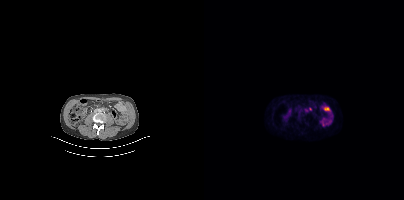
{"modality":"PSMA PET/CT","view":"axial","tracer":"[18F]PSMA-1007","image_size":[404,200],"boxes_on":"pet_panel","coord_format":"x0,y0,x1,y1","lesion_bboxes":[[305,107,311,111]]}